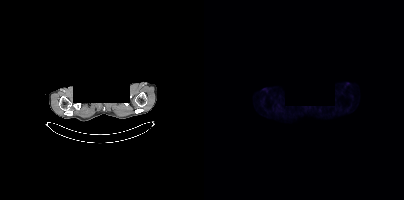
Head region blanked for anonymization (face removed). Two-panel axial: CT | PSMA PET, [18F]PSMA-1007 tracer. Acquired on Siemens Biograph mCT Flow 20. Slice position z = 134 mm. PET matrix 200×200, 4.1 mm in-plane voxel size. No tumor lesions annotated on this slice.